- Two-panel axial: CT | PSMA PET, [68Ga]Ga-PSMA-11 tracer
- acquired on Siemens Biograph mCT Flow 20
- slice 39 of 409
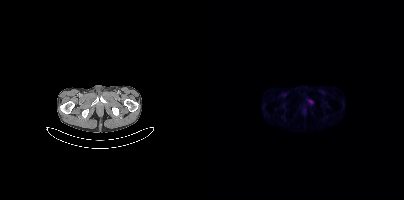
Findings: Coordinates are pixels of the whole 404×200 image, on the PET (right) panel. PSMA-avid tumor lesion bounding box (x0,y0,x1,y1): [308,100,313,104].